Paired axial CT (left) and PSMA PET (right), 18F-PSMA tracer. Acquired on Siemens Biograph mCT Flow 20. Slice position z = -1527 mm. PET matrix 200×200, 4.1 mm in-plane voxel size.
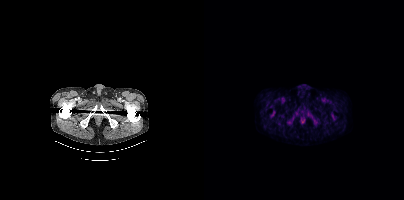
No tumor lesions annotated on this slice.